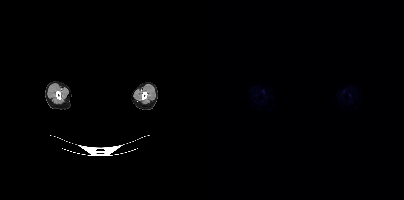
Findings: No PSMA-avid tumor lesions on this slice.
- the face region was removed for patient privacy by blanking a rectangle over the head
- Paired axial CT (left) and PSMA PET (right), 18F tracer
- acquired on Siemens Biograph mCT Flow 20
- slice position z = -796 mm